modality: PSMA PET/CT | tracer: 18F-PSMA | view: axial | PET matrix: 200×200
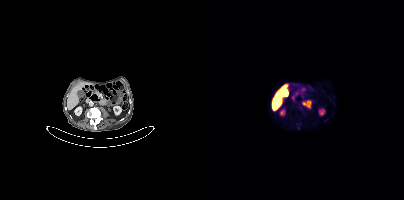
This slice has no annotated PSMA-avid lesion.